Left: CT. Right: PSMA PET, same axial level, 68Ga tracer. Acquired on GE Discovery 690. PET matrix 256×256, 2.7 mm in-plane voxel size.
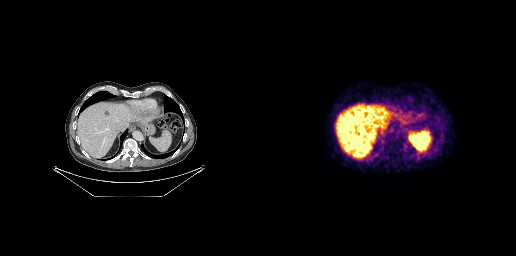
No tumor lesions annotated on this slice.